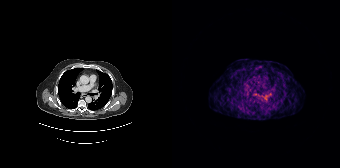
Two-panel axial: CT | PSMA PET, 68Ga-PSMA tracer. Acquired on Siemens Biograph 64-4R TruePoint. Slice 116 of 165. PET matrix 168×168, 4.1 mm in-plane voxel size. No PSMA-avid tumor lesions on this slice.